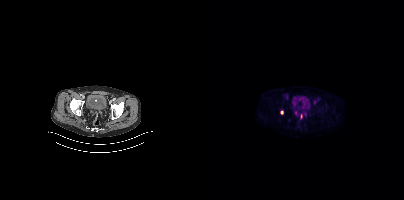
Coordinates are pixels of the whole 404×200 image, on the PET (right) panel. Small PSMA-avid focus (2 to 4 PET voxels across) near (center x, center y): (282, 112).